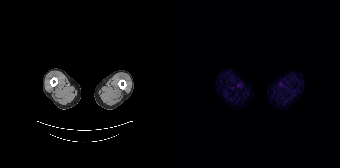
Findings: This slice has no annotated PSMA-avid lesion.
Technique: Paired axial CT (left) and PSMA PET (right), 68Ga-PSMA tracer. PET matrix 168×168, 4.1 mm in-plane voxel size.